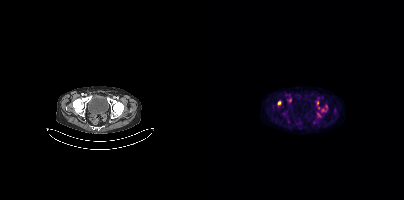
Paired axial CT (left) and PSMA PET (right), 18F tracer. Acquired on Siemens Biograph mCT Flow 20. PET matrix 200×200, 4.1 mm in-plane voxel size. Coordinates are pixels of the whole 404×200 image, on the PET (right) panel. (showing 2 of 5 foci) Small PSMA-avid foci (2 to 4 PET voxels across) near (center x, center y): (279, 102) | (317, 103).